Technique: Left: CT. Right: PSMA PET, same axial level, 18F-PSMA tracer. slice position z = -315 mm.
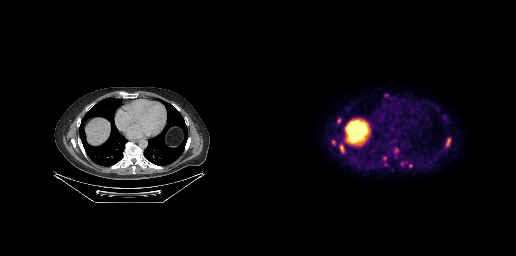
Findings: Coordinates are pixels of the whole 516×256 image, on the PET (right) panel. PSMA-avid tumor lesion bounding boxes (x0, y0)-(x1, y1): (446, 138)-(450, 146) / (340, 144)-(344, 152) / (337, 118)-(341, 123) / (332, 140)-(335, 144). Small PSMA-avid foci (2 to 4 PET voxels across) near (center x, center y): (386, 95) / (437, 108).